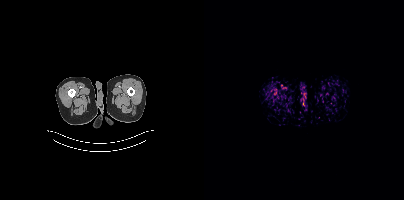
No PSMA-avid tumor lesions on this slice.